Left: CT. Right: PSMA PET, same axial level, 68Ga tracer. Slice 319 of 444.
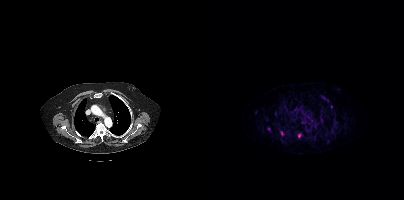
Coordinates are pixels of the whole 404×200 image, on the PET (right) panel. (showing 2 of 4 foci) PSMA-avid tumor lesion bounding box (x1, y1, x2, y2): x1=298 y1=133 x2=301 y2=137. Small PSMA-avid focus (2 to 4 PET voxels across) near (center x, center y): (282, 133).